Technique: Two-panel axial: CT | PSMA PET, 18F-PSMA tracer. acquired on Siemens Biograph mCT Flow 20. PET matrix 200×200, 4.1 mm in-plane voxel size.
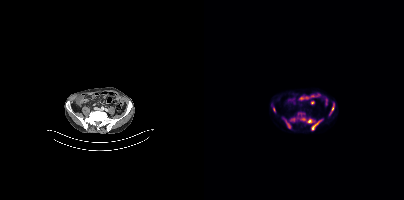
Findings: Coordinates are pixels of the whole 404×200 image, on the PET (right) panel. (showing 6 of 8 foci) PSMA-avid tumor lesion bounding boxes (x0,y0,x1,y1): [300,117,323,130], [329,103,334,114], [286,121,290,128], [273,107,275,112], [291,118,295,121]. Small PSMA-avid focus (2 to 4 PET voxels across) near (center x, center y): (300, 113).